modality: PSMA PET/CT | tracer: 18F | view: axial | PET matrix: 256×256
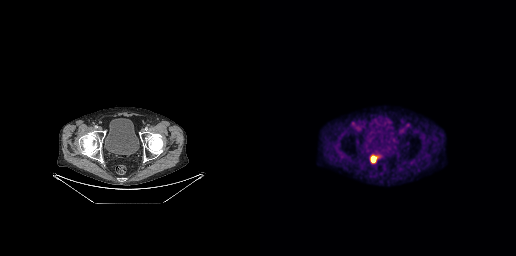
Coordinates are pixels of the whole 516×256 image, on the PET (right) panel. PSMA-avid tumor lesion bounding box (x0,y0,x1,y1): [371,155,376,162].